- Paired axial CT (left) and PSMA PET (right), 68Ga tracer
- PET matrix 168×168, 4.1 mm in-plane voxel size
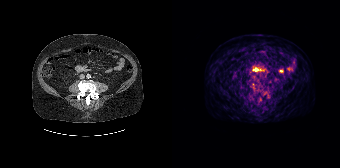
Findings: Negative for PSMA-avid disease on this slice.